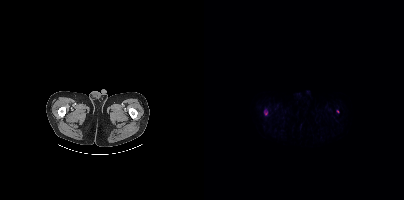
modality: PSMA PET/CT | tracer: 18F-PSMA | view: axial | PET matrix: 200×200
Coordinates are pixels of the whole 404×200 image, on the PET (right) panel. PSMA-avid tumor lesion bounding box (x0,y0,x1,y1): [264,109,267,115]. Small PSMA-avid focus (2 to 4 PET voxels across) near (center x, center y): (337, 111).